Technique: Two-panel axial: CT | PSMA PET, [18F]PSMA-1007 tracer. slice position z = -491 mm. PET matrix 256×256, 2.7 mm in-plane voxel size.
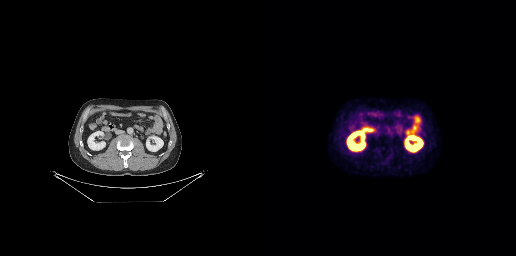
Findings: Coordinates are pixels of the whole 516×256 image, on the PET (right) panel. Small PSMA-avid focus (2 to 4 PET voxels across) near (center x, center y): (387, 133).